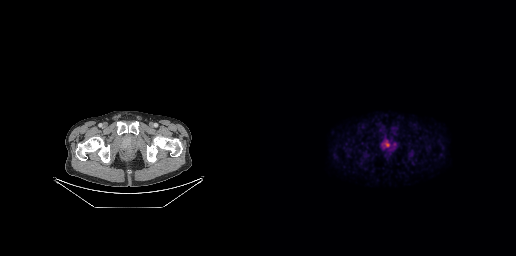
Findings: Coordinates are pixels of the whole 516×256 image, on the PET (right) panel. PSMA-avid tumor lesion bounding box (x0, y0)-(x1, y1): (380, 139)-(396, 148).
Technique: Two-panel axial: CT | PSMA PET, [18F]PSMA-1007 tracer. acquired on GE Discovery 690. PET matrix 256×256, 2.7 mm in-plane voxel size.